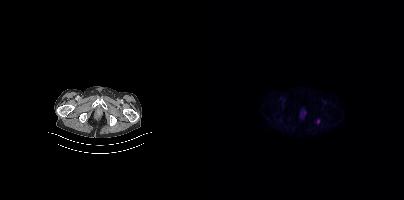
Coordinates are pixels of the whole 404×200 image, on the PET (right) panel. Small PSMA-avid focus (2 to 4 PET voxels across) near (center x, center y): (318, 121). Paired axial CT (left) and PSMA PET (right), 18F-PSMA tracer. PET matrix 200×200, 4.1 mm in-plane voxel size.